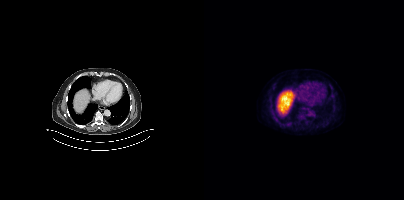
Left: CT. Right: PSMA PET, same axial level, 18F tracer. PET matrix 200×200, 4.1 mm in-plane voxel size. No PSMA-avid tumor lesions on this slice.